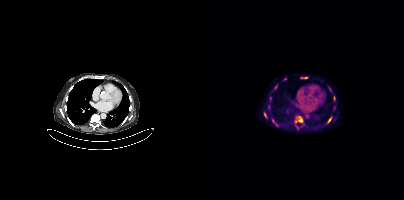
Left: CT. Right: PSMA PET, same axial level, 18F tracer. Acquired on Siemens Biograph mCT Flow 20. Slice 235 of 373. PET matrix 200×200, 4.1 mm in-plane voxel size. Coordinates are pixels of the whole 404×200 image, on the PET (right) panel. PSMA-avid tumor lesion bounding boxes (x0,y0,x1,y1): [295,116,302,122]; [327,117,331,122]; [301,77,306,78]; [333,96,335,100]; [264,113,266,117]; [275,85,277,89]; [329,87,331,91]. Small PSMA-avid foci (2 to 4 PET voxels across) near (center x, center y): (285, 78); (272, 120).